Technique: Paired axial CT (left) and PSMA PET (right), 18F tracer. PET matrix 200×200, 4.1 mm in-plane voxel size.
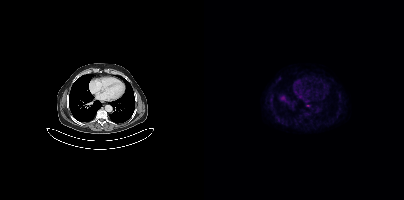
Findings: Coordinates are pixels of the whole 404×200 image, on the PET (right) panel. Small PSMA-avid focus (2 to 4 PET voxels across) near (center x, center y): (306, 105).